Technique: Two-panel axial: CT | PSMA PET, 68Ga-PSMA tracer. PET matrix 200×200, 4.1 mm in-plane voxel size.
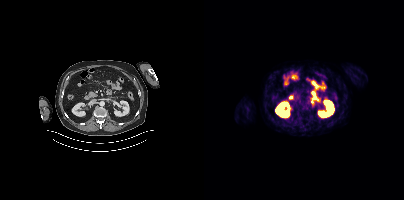
Findings: No PSMA-avid tumor lesions on this slice.